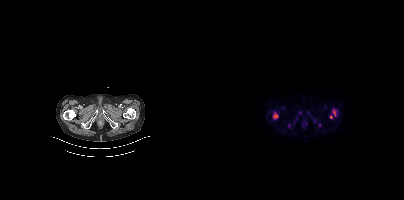
Findings: Coordinates are pixels of the whole 404×200 image, on the PET (right) panel. PSMA-avid tumor lesion bounding boxes (x0,y0,x1,y1): [273,112,278,119], [332,110,336,116]. Small PSMA-avid foci (2 to 4 PET voxels across) near (center x, center y): (331, 116), (289, 125), (319, 125), (296, 118).
Technique: Paired axial CT (left) and PSMA PET (right), [18F]PSMA-1007 tracer. acquired on Siemens Biograph mCT Flow 20. PET matrix 200×200, 4.1 mm in-plane voxel size.